de-identification: rectangular block over head set to black | modality: PSMA PET/CT | tracer: [18F]PSMA-1007 | view: axial
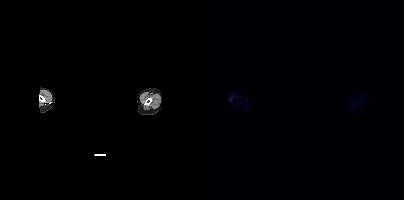
No PSMA-avid tumor lesions on this slice.